- Two-panel axial: CT | PSMA PET, [18F]PSMA-1007 tracer
- slice 3 of 389
- PET matrix 200×200, 4.1 mm in-plane voxel size
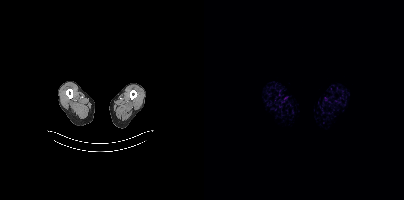
Findings: This slice has no annotated PSMA-avid lesion.